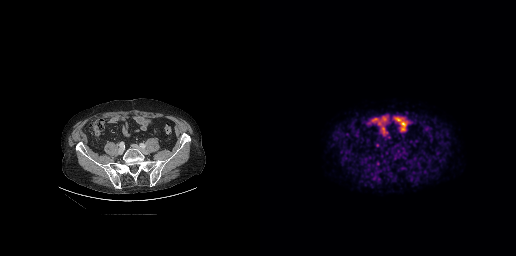
Left: CT. Right: PSMA PET, same axial level, 18F-PSMA tracer. Acquired on GE Discovery 690. Slice position z = -575 mm.
Coordinates are pixels of the whole 516×256 image, on the PET (right) panel. PSMA-avid tumor lesion bounding boxes:
| # | x0 | y0 | x1 | y1 |
|---|---|---|---|---|
| 1 | 376 | 161 | 380 | 166 |
Small PSMA-avid focus (2 to 4 PET voxels across) near (center x, center y): (378, 145).